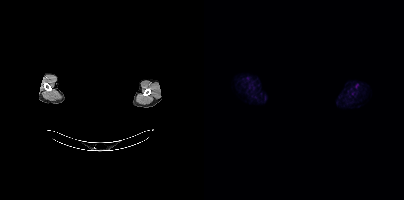
A rectangular block over the head has been blanked out for de-identification. Two-panel axial: CT | PSMA PET, 18F-PSMA tracer. PET matrix 200×200, 4.1 mm in-plane voxel size. No tumor lesions annotated on this slice.